Two-panel axial: CT | PSMA PET, [18F]PSMA-1007 tracer. Slice position z = -1042 mm.
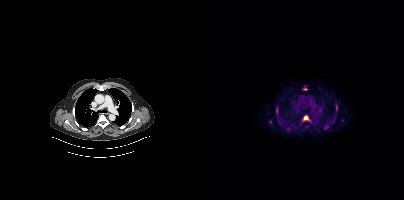
Coordinates are pixels of the whole 404×200 image, on the PET (right) panel. (showing 9 of 11 foci) PSMA-avid tumor lesion bounding boxes (x1, y1, x2, y2): x1=302 y1=115 x2=310 y2=121 | x1=335 y1=102 x2=337 y2=112 | x1=286 y1=127 x2=290 y2=131 | x1=324 y1=125 x2=329 y2=129 | x1=305 y1=125 x2=309 y2=128 | x1=276 y1=107 x2=278 y2=114 | x1=303 y1=88 x2=307 y2=90. Small PSMA-avid foci (2 to 4 PET voxels across) near (center x, center y): (342, 120) | (270, 121).